Two-panel axial: CT | PSMA PET, 18F-PSMA tracer. Slice position z = 1383 mm.
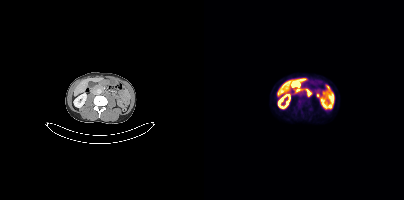
Coordinates are pixels of the whole 404×200 image, on the PET (right) panel. Small PSMA-avid focus (2 to 4 PET voxels across) near (center x, center y): (300, 102).